Paired axial CT (left) and PSMA PET (right), [68Ga]Ga-PSMA-11 tracer.
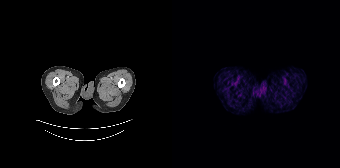
No tumor lesions annotated on this slice.